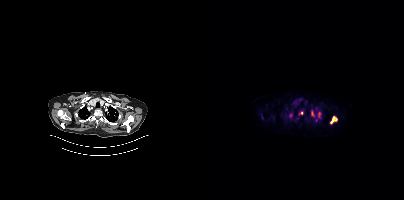
Coordinates are pixels of the whole 404×200 image, on the PET (right) panel. (showing 4 of 6 foci) PSMA-avid tumor lesion bounding boxes (x0, y0)-(x1, y1): (330, 116)-(337, 123) / (311, 110)-(314, 116) / (318, 112)-(320, 117). Small PSMA-avid focus (2 to 4 PET voxels across) near (center x, center y): (301, 113).